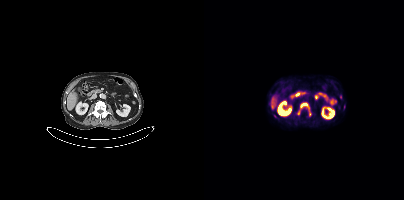
Technique: Left: CT. Right: PSMA PET, same axial level, 18F-PSMA tracer.
Findings: Coordinates are pixels of the whole 404×200 image, on the PET (right) panel. (showing 1 of 2 foci) PSMA-avid tumor lesion bounding box (x0, y0)-(x1, y1): (297, 102)-(311, 115).